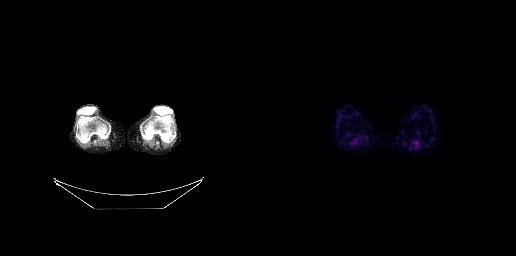
{"image_size":[516,256],"boxes_on":"pet_panel","coord_format":"x0,y0,x1,y1","psma_avid_lesions":false,"modality":"PSMA PET/CT","view":"axial","tracer":"18F"}